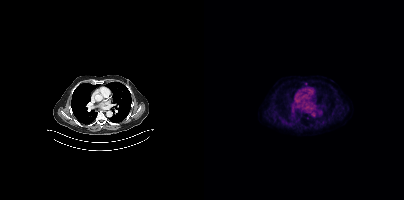
Findings: No tumor lesions annotated on this slice.
- Left: CT. Right: PSMA PET, same axial level, [18F]PSMA-1007 tracer